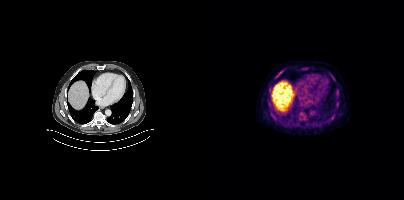
{"modality":"PSMA PET/CT","view":"axial","tracer":"18F","image_size":[404,200],"boxes_on":"pet_panel","coord_format":"x0,y0,x1,y1","partial":true,"lesion_bboxes":[[277,71,282,76],[330,115,334,119],[332,77,335,81]],"small_foci_centers":[[269,104],[337,105],[337,90]]}